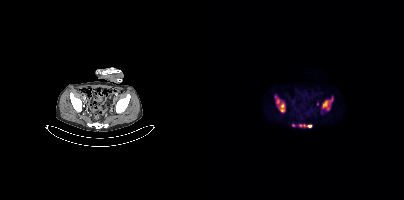
- Paired axial CT (left) and PSMA PET (right), 18F-PSMA tracer
Findings: Coordinates are pixels of the whole 404×200 image, on the PET (right) panel. PSMA-avid tumor lesion bounding boxes (x1, y1, x2, y2): x1=274 y1=95 x2=285 y2=112 / x1=322 y1=97 x2=332 y2=110 / x1=299 y1=124 x2=312 y2=127. Small PSMA-avid foci (2 to 4 PET voxels across) near (center x, center y): (293, 125) / (317, 103).